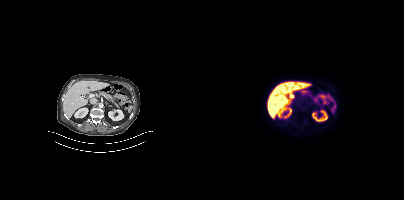
Negative for PSMA-avid disease on this slice.